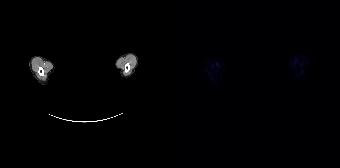
The face region was removed for patient privacy by blanking a rectangle over the head. Two-panel axial: CT | PSMA PET, [18F]PSMA-1007 tracer. Acquired on Siemens Biograph 64-4R TruePoint. Slice 159 of 165. This slice has no annotated PSMA-avid lesion.